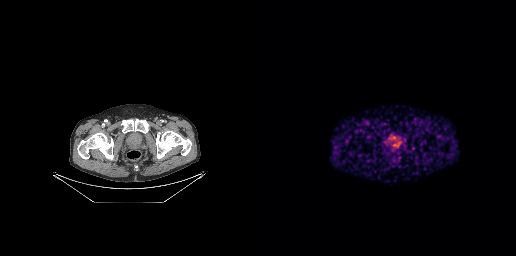
Two-panel axial: CT | PSMA PET, 68Ga-PSMA tracer. PET matrix 256×256, 2.7 mm in-plane voxel size. Negative for PSMA-avid disease on this slice.